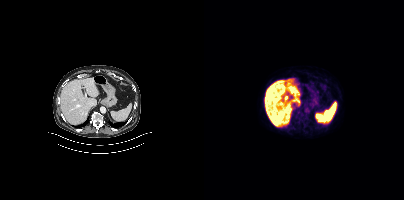
{"image_size":[404,200],"boxes_on":"pet_panel","coord_format":"x0,y0,x1,y1","psma_avid_lesions":false,"modality":"PSMA PET/CT","view":"axial","tracer":"[18F]PSMA-1007"}